Two-panel axial: CT | PSMA PET, 18F tracer. PET matrix 200×200, 4.1 mm in-plane voxel size.
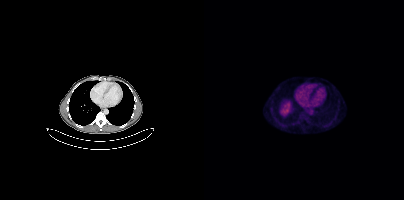
Negative for PSMA-avid disease on this slice.